- Two-panel axial: CT | PSMA PET, 68Ga tracer
- acquired on GE Discovery 690
- slice position z = -869 mm
- PET matrix 256×256, 2.7 mm in-plane voxel size
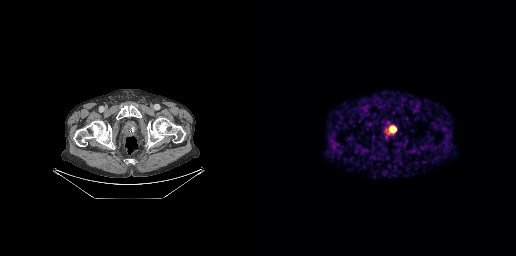
Findings: Coordinates are pixels of the whole 516×256 image, on the PET (right) panel. PSMA-avid tumor lesion bounding box (x1, y1, x2, y2): x1=390 y1=126 x2=396 y2=131.